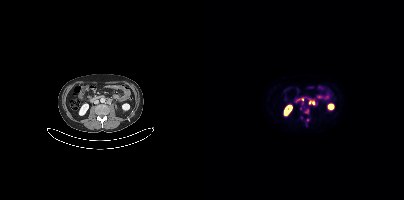
modality: PSMA PET/CT | tracer: 18F | view: axial | PET matrix: 200×200
Coordinates are pixels of the whole 404×200 image, on the PET (right) panel. PSMA-avid tumor lesion bounding box (x1, y1, x2, y2): x1=309 y1=100 x2=314 y2=103. Small PSMA-avid focus (2 to 4 PET voxels across) near (center x, center y): (307, 119).